A rectangular block over the head has been blanked out for de-identification. Two-panel axial: CT | PSMA PET, 18F tracer. Acquired on Siemens Biograph mCT Flow 20. Slice 409 of 429.
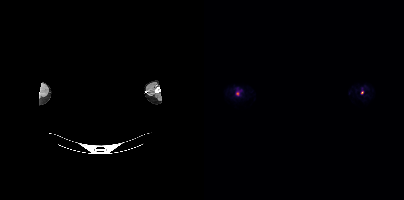
Coordinates are pixels of the whole 404×200 image, on the PET (right) panel. Small PSMA-avid foci (2 to 4 PET voxels across) near (center x, center y): (237, 93); (362, 92).